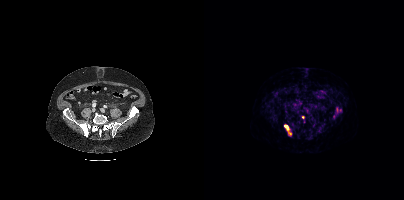
- Left: CT. Right: PSMA PET, same axial level, [68Ga]Ga-PSMA-11 tracer
- acquired on Siemens Biograph mCT Flow 20
- PET matrix 200×200, 4.1 mm in-plane voxel size
Findings: Coordinates are pixels of the whole 404×200 image, on the PET (right) panel. PSMA-avid tumor lesion bounding boxes (x1, y1, x2, y2): x1=284 y1=124 x2=291 y2=135; x1=336 y1=107 x2=341 y2=112. Small PSMA-avid foci (2 to 4 PET voxels across) near (center x, center y): (303, 117); (333, 116).